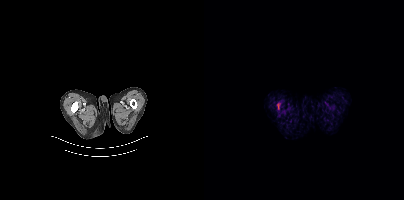
Coordinates are pixels of the whole 404×200 image, on the PET (right) panel. PSMA-avid tumor lesion bounding box (x1, y1, x2, y2): x1=277 y1=103 x2=280 y2=109.